Left: CT. Right: PSMA PET, same axial level, [18F]PSMA-1007 tracer. PET matrix 200×200, 4.1 mm in-plane voxel size.
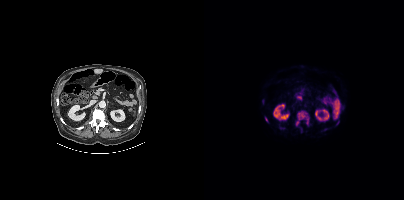
Coordinates are pixels of the whole 404×200 image, on the PET (right) panel. (showing 3 of 4 foci) PSMA-avid tumor lesion bounding boxes (x0, y0)-(x1, y1): (295, 110)-(309, 126); (265, 117)-(268, 122). Small PSMA-avid focus (2 to 4 PET voxels across) near (center x, center y): (299, 97).